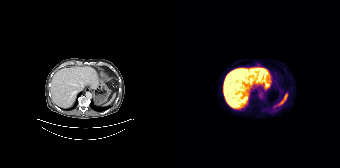
No tumor lesions annotated on this slice.
modality: PSMA PET/CT | tracer: 18F | view: axial | PET matrix: 168×168